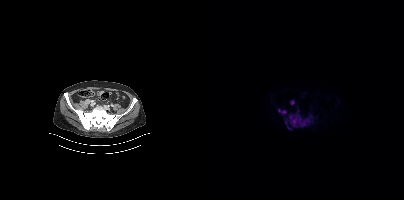
Findings: Coordinates are pixels of the whole 404×200 image, on the PET (right) panel. PSMA-avid tumor lesion bounding boxes (x1, y1, x2, y2): x1=285 y1=112 x2=313 y2=128; x1=279 y1=110 x2=286 y2=113.
- Paired axial CT (left) and PSMA PET (right), 18F-PSMA tracer
- acquired on Siemens Biograph mCT Flow 20